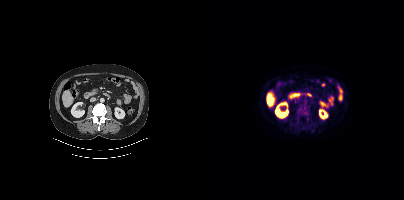
Coordinates are pixels of the whole 404×200 image, on the PET (right) panel. PSMA-avid tumor lesion bounding boxes (x0,y0,x1,y1): [296,102,309,116], [305,115,309,119], [295,119,299,123].